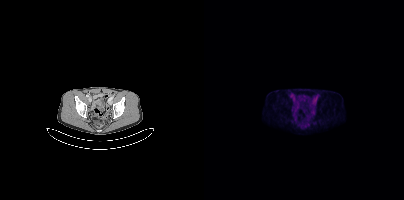
Findings: Only PSMA-avid lesion pieces thinner than 2 PET voxels on this slice (not listed).
Technique: Two-panel axial: CT | PSMA PET, [18F]PSMA-1007 tracer. PET matrix 200×200, 4.1 mm in-plane voxel size.